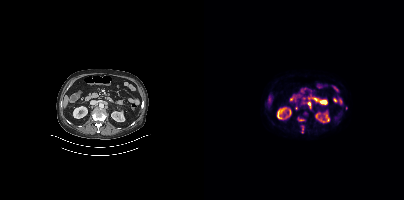
Coordinates are pixels of the whole 404×200 image, on the PET (right) panel. (showing 1 of 3 foci) Small PSMA-avid focus (2 to 4 PET voxels across) near (center x, center y): (309, 103).